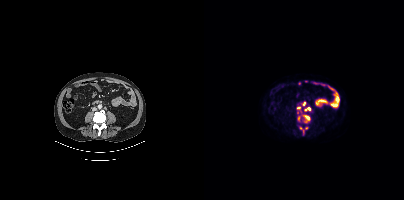
Coordinates are pixels of the whole 404×200 image, on the PET (right) panel. (showing 7 of 9 foci) PSMA-avid tumor lesion bounding boxes (x0, y0)-(x1, y1): (303, 115)-(310, 122) | (304, 107)-(311, 111) | (302, 101)-(305, 105). Small PSMA-avid foci (2 to 4 PET voxels across) near (center x, center y): (298, 107) | (298, 118) | (300, 128) | (306, 127). Paired axial CT (left) and PSMA PET (right), [18F]PSMA-1007 tracer. PET matrix 200×200, 4.1 mm in-plane voxel size.